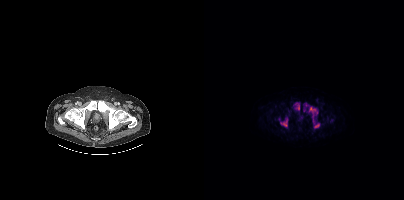
{"image_size":[404,200],"boxes_on":"pet_panel","coord_format":"x0,y0,x1,y1","lesion_bboxes":[[309,107,318,114],[280,119,287,126],[293,103,296,110],[314,124,319,127],[312,116,314,120],[298,105,299,109]],"small_foci_centers":[[304,107]],"modality":"PSMA PET/CT","view":"axial","tracer":"[18F]PSMA-1007"}